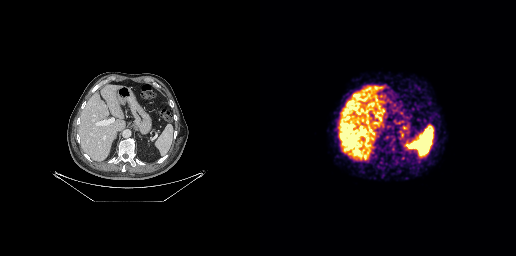
{"modality":"PSMA PET/CT","view":"axial","tracer":"[68Ga]Ga-PSMA-11","image_size":[516,256],"boxes_on":"pet_panel","coord_format":"x0,y0,x1,y1","psma_avid_lesions":false}